Paired axial CT (left) and PSMA PET (right), 18F-PSMA tracer.
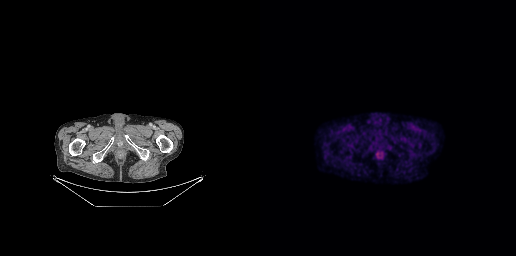
No tumor lesions annotated on this slice.